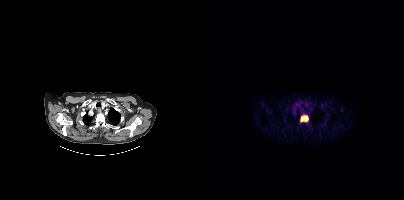
{"modality":"PSMA PET/CT","view":"axial","tracer":"18F-PSMA","image_size":[404,200],"boxes_on":"pet_panel","coord_format":"x0,y0,x1,y1","lesion_bboxes":[[300,114,308,122]]}